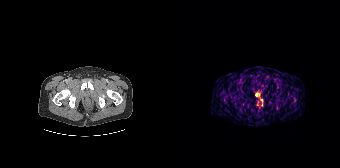
Coordinates are pixels of the whole 340×168 image, on the PET (right) panel. Small PSMA-avid focus (2 to 4 PET voxels across) near (center x, center y): (256, 94).
modality: PSMA PET/CT | tracer: [68Ga]Ga-PSMA-11 | view: axial | PET matrix: 168×168